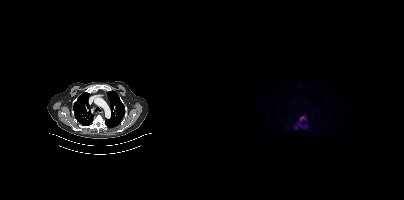
Coordinates are pixels of the whole 404×200 image, on the PET (right) panel. PSMA-avid tumor lesion bounding box (x1, y1, x2, y2): x1=294 y1=116 x2=307 y2=129. Left: CT. Right: PSMA PET, same axial level, [18F]PSMA-1007 tracer. Acquired on Siemens Biograph mCT Flow 20.